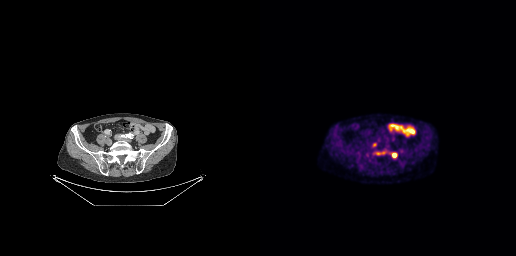
Left: CT. Right: PSMA PET, same axial level, 18F tracer. Coordinates are pixels of the whole 516×256 image, on the PET (right) panel. PSMA-avid tumor lesion bounding boxes (x1, y1, x2, y2): x1=392 y1=152 x2=397 y2=157 | x1=372 y1=143 x2=376 y2=147 | x1=376 y1=153 x2=380 y2=154. Small PSMA-avid focus (2 to 4 PET voxels across) near (center x, center y): (383, 152).